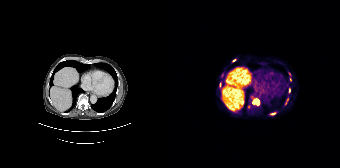
Paired axial CT (left) and PSMA PET (right), [68Ga]Ga-PSMA-11 tracer. Slice position z = -1212 mm.
Coordinates are pixels of the whole 340×168 image, on the PET (right) panel. PSMA-avid tumor lesion bounding boxes (partial; 3 more foci not listed):
| # | x0 | y0 | x1 | y1 |
|---|---|---|---|---|
| 1 | 253 | 98 | 259 | 104 |
| 2 | 270 | 112 | 275 | 115 |
Small PSMA-avid foci (2 to 4 PET voxels across) near (center x, center y): (251, 96); (289, 90); (234, 60); (285, 103); (289, 73); (290, 79).